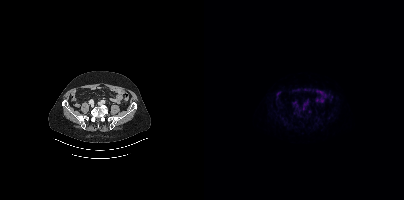
Findings: Only PSMA-avid lesion pieces thinner than 2 PET voxels on this slice (not listed).
Technique: Left: CT. Right: PSMA PET, same axial level, 18F-PSMA tracer. acquired on Siemens Biograph mCT Flow 20. PET matrix 200×200, 4.1 mm in-plane voxel size.